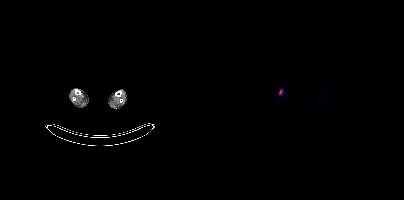
{"modality":"PSMA PET/CT","view":"axial","tracer":"18F","image_size":[404,200],"boxes_on":"pet_panel","coord_format":"x0,y0,x1,y1","lesion_bboxes":[],"small_foci_centers":[[280,91]]}